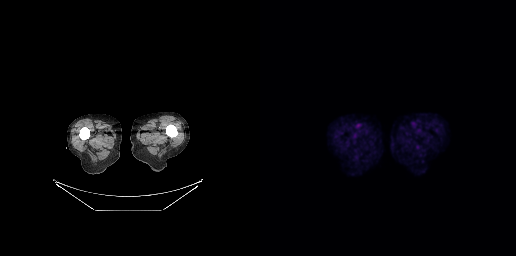
No tumor lesions annotated on this slice. Left: CT. Right: PSMA PET, same axial level, [18F]PSMA-1007 tracer. Acquired on GE Discovery 690. PET matrix 256×256, 2.7 mm in-plane voxel size.